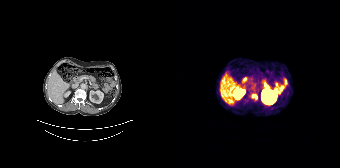
Paired axial CT (left) and PSMA PET (right), 68Ga-PSMA tracer. PET matrix 168×168, 4.1 mm in-plane voxel size. Coordinates are pixels of the whole 340×168 image, on the PET (right) panel. (showing 1 of 2 foci) Small PSMA-avid focus (2 to 4 PET voxels across) near (center x, center y): (255, 97).